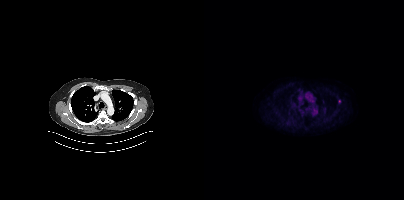
Coordinates are pixels of the whole 404×200 image, on the PET (right) panel. Small PSMA-avid focus (2 to 4 PET voxels across) near (center x, center y): (339, 101).